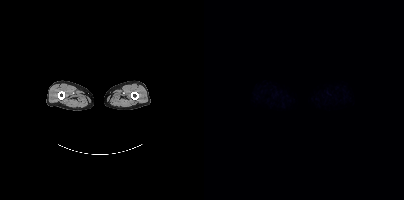
Technique: Left: CT. Right: PSMA PET, same axial level, [18F]PSMA-1007 tracer. PET matrix 200×200, 4.1 mm in-plane voxel size.
Findings: Negative for PSMA-avid disease on this slice.